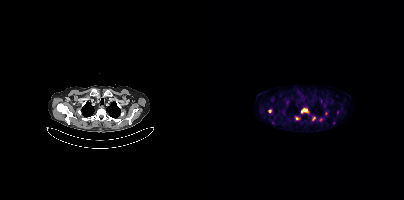
Coordinates are pixels of the whole 404×200 image, on the PET (right) panel. (showing 5 of 6 foci) PSMA-avid tumor lesion bounding box (x0,y0,x1,y1): [301,108,308,113]. Small PSMA-avid foci (2 to 4 PET voxels across) near (center x, center y): (297, 118) (269, 111) (314, 118) (320, 119).